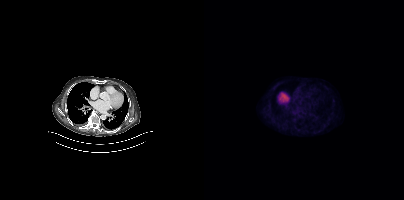
Findings: No PSMA-avid tumor lesions on this slice.
Technique: Two-panel axial: CT | PSMA PET, 18F-PSMA tracer. acquired on Siemens Biograph mCT Flow 20. PET matrix 200×200, 4.1 mm in-plane voxel size.